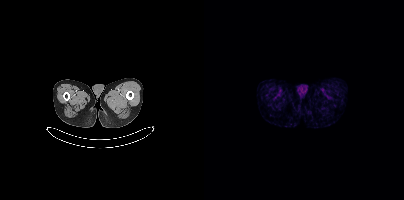
Negative for PSMA-avid disease on this slice.